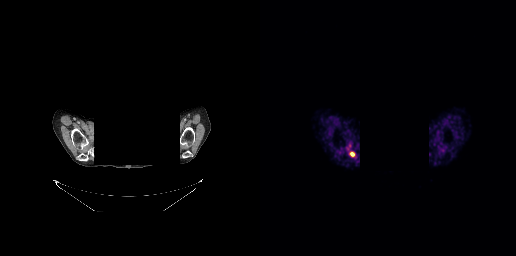
{"modality":"PSMA PET/CT","view":"axial","tracer":"68Ga-PSMA","image_size":[516,256],"boxes_on":"pet_panel","coord_format":"x0,y0,x1,y1","redaction":"rectangular block over head set to black","lesion_bboxes":[[350,152,354,156]]}